Technique: Left: CT. Right: PSMA PET, same axial level, 18F-PSMA tracer. acquired on GE Discovery 690. slice 88 of 263. PET matrix 256×256, 2.7 mm in-plane voxel size.
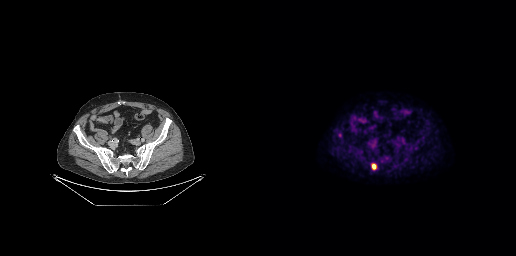
Findings: Coordinates are pixels of the whole 516×256 image, on the PET (right) panel. (showing 2 of 3 foci) PSMA-avid tumor lesion bounding boxes (x0, y0)-(x1, y1): (372, 164)-(375, 168); (338, 133)-(341, 137).